Left: CT. Right: PSMA PET, same axial level, 18F tracer.
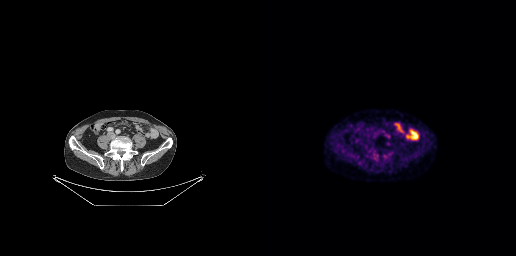
Coordinates are pixels of the whole 516×256 image, on the PET (right) panel. Small PSMA-avid focus (2 to 4 PET voxels across) near (center x, center y): (386, 135).